- Two-panel axial: CT | PSMA PET, 18F tracer
- acquired on Siemens Biograph mCT Flow 20
- slice 355 of 403
- any black rectangle over the head is a privacy mask, not anatomy
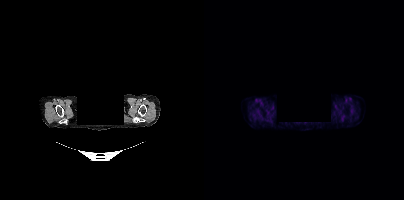
Findings: No tumor lesions annotated on this slice.